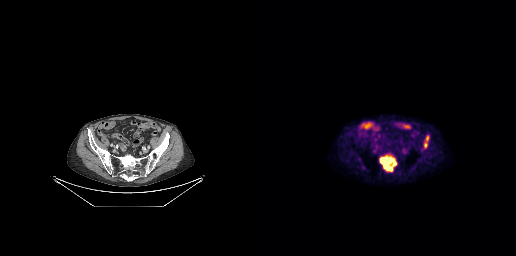
Coordinates are pixels of the whole 516×256 image, on the PET (right) panel. PSMA-avid tumor lesion bounding box (x1, y1, x2, y2): x1=380 y1=157 x2=396 y2=170. Small PSMA-avid foci (2 to 4 PET voxels across) near (center x, center y): (425, 145) / (427, 138). Paired axial CT (left) and PSMA PET (right), [18F]PSMA-1007 tracer. PET matrix 256×256, 2.7 mm in-plane voxel size.